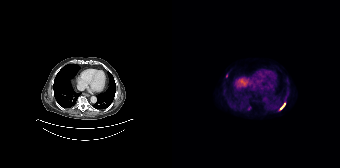
Coordinates are pixels of the whole 340×168 image, on the PET (right) panel. PSMA-avid tumor lesion bounding box (x0,y0,x1,y1): [280,103,285,109].